Technique: Left: CT. Right: PSMA PET, same axial level, [18F]PSMA-1007 tracer. slice position z = -647 mm.
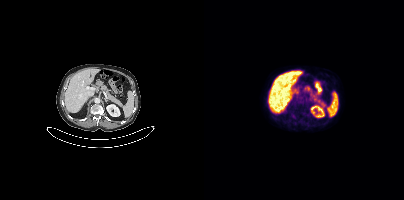
Findings: Coordinates are pixels of the whole 404×200 image, on the PET (right) panel. Small PSMA-avid focus (2 to 4 PET voxels across) near (center x, center y): (307, 100).